- Left: CT. Right: PSMA PET, same axial level, 68Ga-PSMA tracer
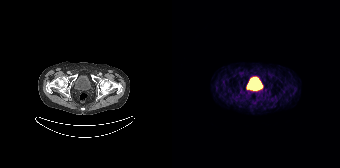
Findings: No tumor lesions annotated on this slice.